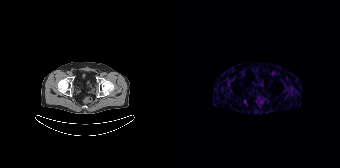
Technique: Two-panel axial: CT | PSMA PET, 68Ga tracer.
Findings: Negative for PSMA-avid disease on this slice.